Two-panel axial: CT | PSMA PET, [18F]PSMA-1007 tracer.
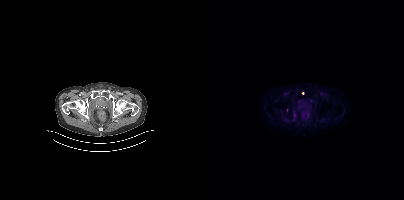
Coordinates are pixels of the whole 404×200 image, on the PET (right) panel. (showing 1 of 3 foci) Small PSMA-avid focus (2 to 4 PET voxels across) near (center x, center y): (294, 116).